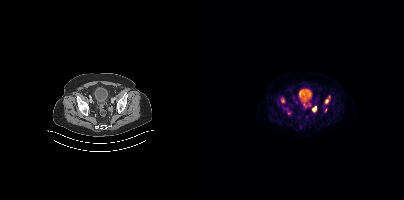
- Two-panel axial: CT | PSMA PET, 18F-PSMA tracer
Findings: Coordinates are pixels of the whole 404×200 image, on the PET (right) panel. (showing 5 of 7 foci) PSMA-avid tumor lesion bounding boxes (x0,y0,x1,y1): [325,96,330,103] [312,106,316,111] [281,98,284,102]. Small PSMA-avid foci (2 to 4 PET voxels across) near (center x, center y): (325, 109) (309, 104).